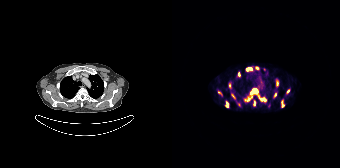
{"modality":"PSMA PET/CT","view":"axial","tracer":"[68Ga]Ga-PSMA-11","image_size":[340,168],"boxes_on":"pet_panel","coord_format":"x0,y0,x1,y1","partial":true,"lesion_bboxes":[[261,97,266,101],[251,89,257,93],[246,68,251,70]],"small_foci_centers":[[239,104],[238,74],[288,91],[227,106],[274,95],[282,105]]}